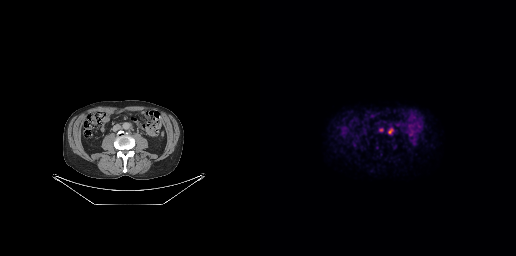
Coordinates are pixels of the whole 516×256 image, on the PET (right) panel. PSMA-avid tumor lesion bounding box (x0,y0,x1,y1): [388,128,392,133]. Small PSMA-avid focus (2 to 4 PET voxels across) near (center x, center y): (381, 129). Left: CT. Right: PSMA PET, same axial level, 18F-PSMA tracer.